Technique: Left: CT. Right: PSMA PET, same axial level, 18F-PSMA tracer.
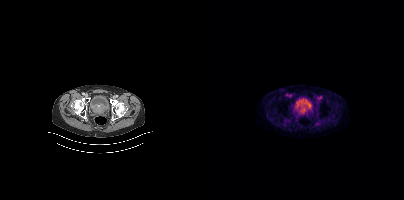
Findings: Coordinates are pixels of the whole 404×200 image, on the PET (right) panel. PSMA-avid tumor lesion bounding box (x0,y0,x1,y1): [298,104,308,115].